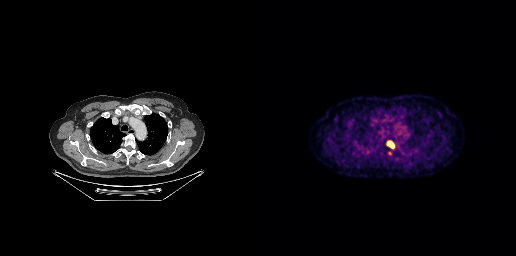
{"modality":"PSMA PET/CT","view":"axial","tracer":"18F","image_size":[516,256],"boxes_on":"pet_panel","coord_format":"x0,y0,x1,y1","lesion_bboxes":[[387,141,394,148]]}